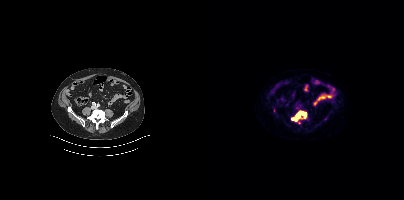
Technique: Paired axial CT (left) and PSMA PET (right), 18F-PSMA tracer. acquired on Siemens Biograph mCT Flow 20. PET matrix 200×200, 4.1 mm in-plane voxel size.
Findings: Coordinates are pixels of the whole 404×200 image, on the PET (right) panel. (showing 2 of 4 foci) PSMA-avid tumor lesion bounding box (x0, y0)-(x1, y1): (291, 110)-(306, 121). Small PSMA-avid focus (2 to 4 PET voxels across) near (center x, center y): (325, 118).